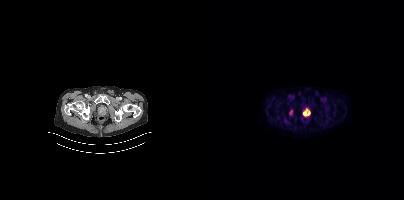
modality: PSMA PET/CT | tracer: 18F | view: axial | PET matrix: 200×200
Coordinates are pixels of the whole 404×200 image, on the PET (right) panel. PSMA-avid tumor lesion bounding box (x0, y0)-(x1, y1): (304, 109)-(309, 116). Small PSMA-avid focus (2 to 4 PET voxels across) near (center x, center y): (290, 114).